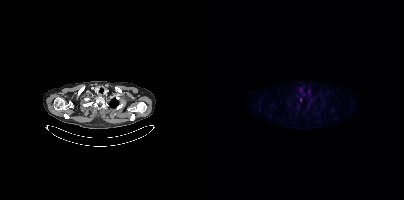
Findings: Coordinates are pixels of the whole 404×200 image, on the PET (right) panel. Small PSMA-avid focus (2 to 4 PET voxels across) near (center x, center y): (300, 99).
Technique: Left: CT. Right: PSMA PET, same axial level, 18F tracer. PET matrix 200×200, 4.1 mm in-plane voxel size.